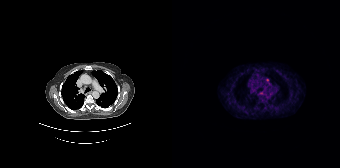
Two-panel axial: CT | PSMA PET, 68Ga-PSMA tracer. PET matrix 168×168, 4.1 mm in-plane voxel size. Coordinates are pixels of the whole 340×168 image, on the PET (right) panel. Small PSMA-avid foci (2 to 4 PET voxels across) near (center x, center y): (267, 79) (261, 93).